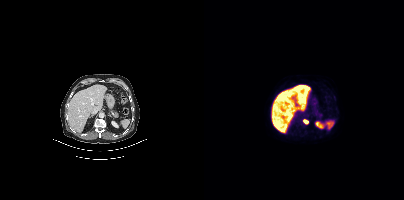
Coordinates are pixels of the whole 404×200 image, on the PET (right) panel. PSMA-avid tumor lesion bounding box (x1, y1, x2, y2): x1=304 y1=120 x2=308 y2=123. Paired axial CT (left) and PSMA PET (right), 18F tracer. PET matrix 200×200, 4.1 mm in-plane voxel size.